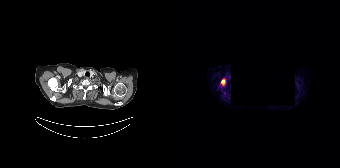
Findings: Coordinates are pixels of the whole 340×168 image, on the PET (right) panel. PSMA-avid tumor lesion bounding box (x0,y0,x1,y1): [221,79,225,85].
Technique: Paired axial CT (left) and PSMA PET (right), 68Ga tracer. acquired on Siemens Biograph 64-4R TruePoint. slice position z = -166 mm.
Note: A black rectangle in this scan is a privacy mask, not anatomy.